- Paired axial CT (left) and PSMA PET (right), 18F-PSMA tracer
- acquired on GE Discovery 690
- PET matrix 256×256, 2.7 mm in-plane voxel size
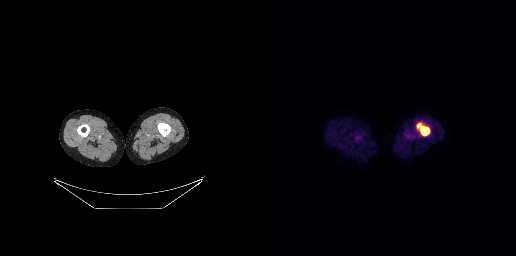
Findings: Coordinates are pixels of the whole 516×256 image, on the PET (right) panel. PSMA-avid tumor lesion bounding box (x0,y0,x1,y1): [417,123,429,135].